Two-panel axial: CT | PSMA PET, 18F-PSMA tracer. Slice 172 of 299. PET matrix 256×256, 2.7 mm in-plane voxel size.
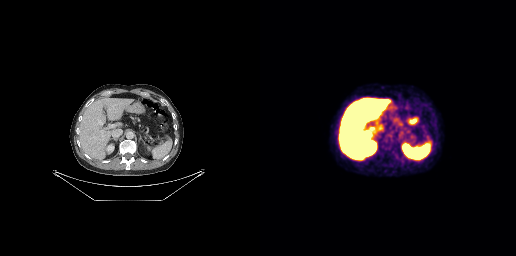
No PSMA-avid tumor lesions on this slice.